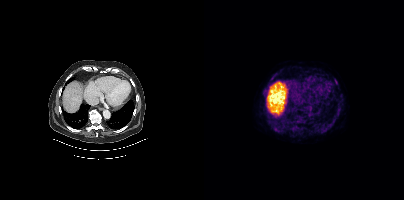
{"modality":"PSMA PET/CT","view":"axial","tracer":"18F","image_size":[404,200],"boxes_on":"pet_panel","coord_format":"x0,y0,x1,y1","lesion_bboxes":[[335,79,337,84]]}